Technique: Left: CT. Right: PSMA PET, same axial level, [18F]PSMA-1007 tracer. PET matrix 168×168, 4.1 mm in-plane voxel size.
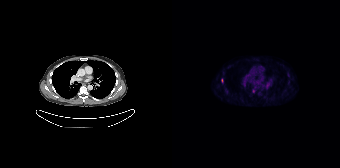
Findings: Coordinates are pixels of the whole 340×168 image, on the PET (right) panel. PSMA-avid tumor lesion bounding box (x0, y0)-(x1, y1): (252, 88)-(255, 92). Small PSMA-avid focus (2 to 4 PET voxels across) near (center x, center y): (222, 80).